modality: PSMA PET/CT | tracer: 18F | view: axial | PET matrix: 200×200
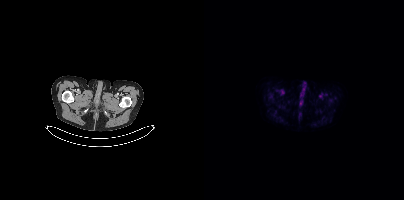
No tumor lesions annotated on this slice.